- Paired axial CT (left) and PSMA PET (right), 18F tracer
- slice position z = -426 mm
- PET matrix 256×256, 2.7 mm in-plane voxel size
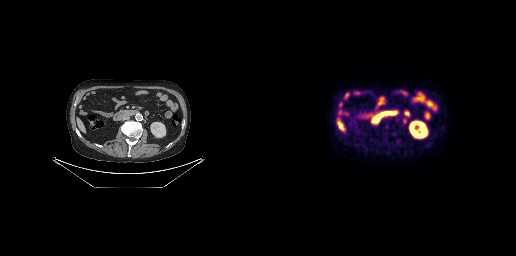
Findings: Coordinates are pixels of the whole 516×256 image, on the PET (right) panel. PSMA-avid tumor lesion bounding box (x0,y0,x1,y1): [403,118,406,123]. Small PSMA-avid focus (2 to 4 PET voxels across) near (center x, center y): (398, 141).